- Left: CT. Right: PSMA PET, same axial level, 18F-PSMA tracer
- slice position z = -566 mm
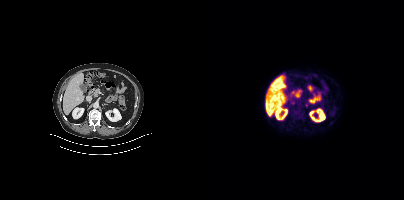
Findings: Coordinates are pixels of the whole 404×200 image, on the PET (right) panel. Small PSMA-avid focus (2 to 4 PET voxels across) near (center x, center y): (306, 104).